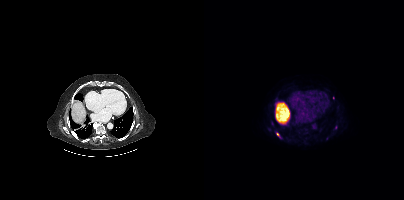
Coordinates are pixels of the whole 404×200 image, on the PET (right) panel. (showing 2 of 3 foci) PSMA-avid tumor lesion bounding box (x0,y0,x1,y1): [276,132,280,137]. Small PSMA-avid focus (2 to 4 PET voxels across) near (center x, center y): (275, 118). Left: CT. Right: PSMA PET, same axial level, 18F tracer. Slice 259 of 389.